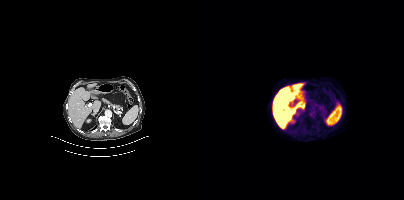
- Paired axial CT (left) and PSMA PET (right), [18F]PSMA-1007 tracer
- acquired on Siemens Biograph mCT Flow 20
- slice 207 of 401
Findings: This slice has no annotated PSMA-avid lesion.